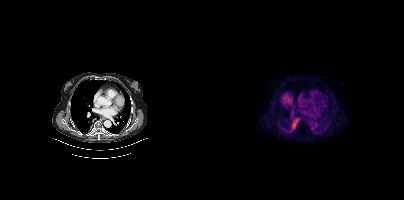
This slice has no annotated PSMA-avid lesion.